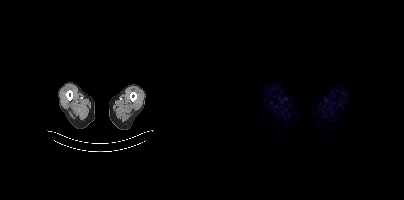
{"image_size":[404,200],"boxes_on":"pet_panel","coord_format":"x0,y0,x1,y1","psma_avid_lesions":false,"modality":"PSMA PET/CT","view":"axial","tracer":"18F"}